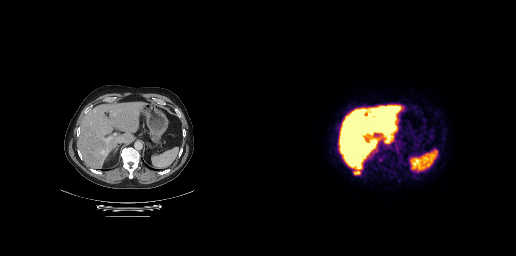
{"modality":"PSMA PET/CT","view":"axial","tracer":"18F-PSMA","image_size":[516,256],"boxes_on":"pet_panel","coord_format":"x0,y0,x1,y1","lesion_bboxes":[[353,170,360,174]]}